- Paired axial CT (left) and PSMA PET (right), 68Ga-PSMA tracer
- acquired on GE Discovery 690
- PET matrix 256×256, 2.7 mm in-plane voxel size
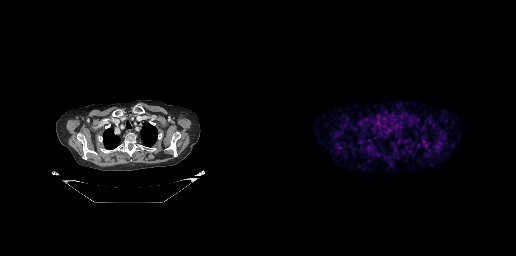
Findings: No tumor lesions annotated on this slice.